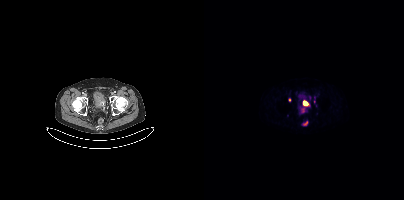
Coordinates are pixels of the whole 404×200 image, on the PET (right) panel. (showing 4 of 5 foci) PSMA-avid tumor lesion bounding boxes (x0, y0)-(x1, y1): (301, 101)-(307, 112); (302, 122)-(307, 125). Small PSMA-avid foci (2 to 4 PET voxels across) near (center x, center y): (314, 101); (289, 99).